Paired axial CT (left) and PSMA PET (right), 18F tracer. Acquired on Siemens Biograph mCT Flow 20.
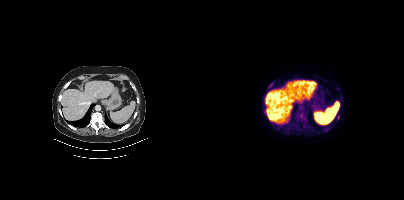
Coordinates are pixels of the whole 404×200 image, on the PET (right) panel. (showing 6 of 7 foci) PSMA-avid tumor lesion bounding boxes (x1, y1, x2, y2): x1=296 y1=112 x2=307 y2=125 / x1=294 y1=121 x2=299 y2=127 / x1=268 y1=84 x2=272 y2=88. Small PSMA-avid foci (2 to 4 PET voxels across) near (center x, center y): (337, 88) / (324, 129) / (300, 129).